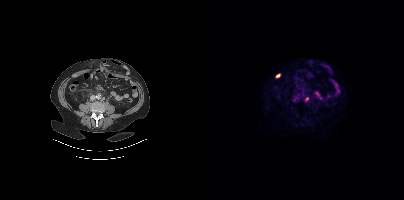
Left: CT. Right: PSMA PET, same axial level, 18F tracer. Acquired on Siemens Biograph mCT Flow 20. PET matrix 200×200, 4.1 mm in-plane voxel size. Coordinates are pixels of the whole 404×200 image, on the PET (right) panel. Small PSMA-avid focus (2 to 4 PET voxels across) near (center x, center y): (298, 99).